Left: CT. Right: PSMA PET, same axial level, [18F]PSMA-1007 tracer. Acquired on GE Discovery 690. Slice 10 of 263. PET matrix 256×256, 2.7 mm in-plane voxel size.
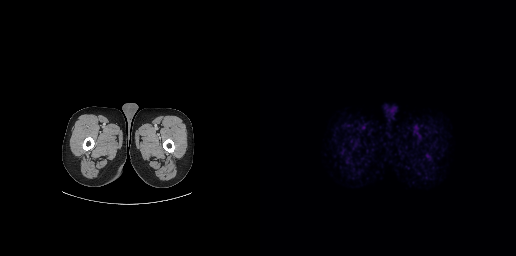
This slice has no annotated PSMA-avid lesion.